Technique: Left: CT. Right: PSMA PET, same axial level, 18F tracer. slice 110 of 448. PET matrix 200×200, 4.1 mm in-plane voxel size.
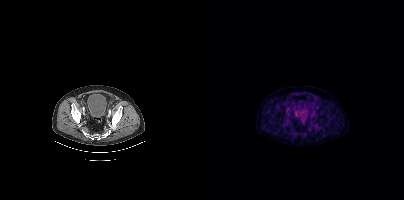
Findings: No tumor lesions annotated on this slice.